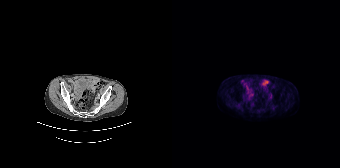
{"modality":"PSMA PET/CT","view":"axial","tracer":"[18F]PSMA-1007","image_size":[340,168],"boxes_on":"pet_panel","coord_format":"x0,y0,x1,y1","psma_avid_lesions":false}